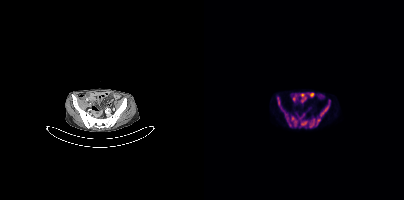
Coordinates are pixels of the whole 404×200 image, on the PET (right) panel. (showing 7 of 8 foci) PSMA-avid tumor lesion bounding boxes (x0, y0)-(x1, y1): (321, 100)-(330, 114) / (291, 116)-(297, 126) / (285, 113)-(291, 126) / (309, 119)-(314, 127) / (301, 121)-(307, 125) / (277, 97)-(279, 105) / (316, 119)-(320, 125).